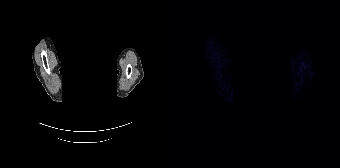
No tumor lesions annotated on this slice.
modality: PSMA PET/CT | tracer: 18F-PSMA | view: axial | deidentification: head region blacked out before release